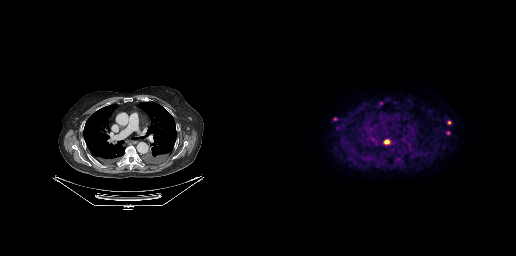
Technique: Paired axial CT (left) and PSMA PET (right), [18F]PSMA-1007 tracer. acquired on GE Discovery 690. slice position z = -381 mm. PET matrix 256×256, 2.7 mm in-plane voxel size.
Findings: Coordinates are pixels of the whole 516×256 image, on the PET (right) panel. (showing 7 of 8 foci) PSMA-avid tumor lesion bounding boxes (x0, y0)-(x1, y1): (385, 140)-(390, 144) | (333, 117)-(337, 120). Small PSMA-avid foci (2 to 4 PET voxels across) near (center x, center y): (381, 103) | (449, 122) | (372, 139) | (338, 128) | (448, 132).